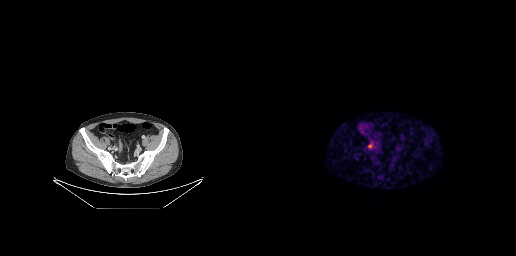
Two-panel axial: CT | PSMA PET, 68Ga-PSMA tracer. Slice position z = -731 mm. Coordinates are pixels of the whole 516×256 image, on the PET (right) panel. Small PSMA-avid focus (2 to 4 PET voxels across) near (center x, center y): (369, 146).